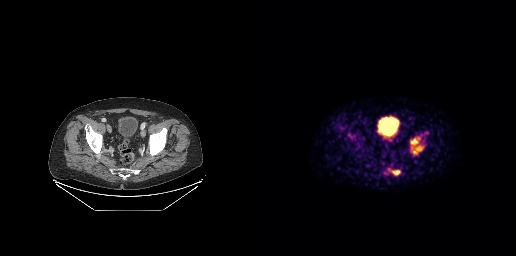
Findings: Coordinates are pixels of the whole 516×256 image, on the PET (right) panel. PSMA-avid tumor lesion bounding boxes (x0,y0,x1,y1): [413,146,422,153] [411,139,417,144] [392,170,399,174].
Technique: Two-panel axial: CT | PSMA PET, 68Ga tracer. slice 67 of 263.